- Two-panel axial: CT | PSMA PET, 18F-PSMA tracer
- slice 364 of 466
- PET matrix 200×200, 4.1 mm in-plane voxel size
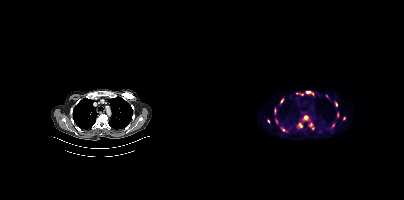
Findings: Coordinates are pixels of the whole 404×200 image, on the PET (right) panel. (showing 14 of 15 foci) PSMA-avid tumor lesion bounding boxes (x1, y1, x2, y2): x1=305 y1=90 x2=314 y2=96 | x1=303 y1=115 x2=308 y2=120 | x1=296 y1=92 x2=303 y2=95 | x1=298 y1=123 x2=302 y2=127 | x1=274 y1=108 x2=276 y2=114 | x1=335 y1=102 x2=337 y2=106 | x1=267 y1=119 x2=270 y2=123 | x1=275 y1=119 x2=277 y2=123. Small PSMA-avid foci (2 to 4 PET voxels across) near (center x, center y): (310, 124) | (283, 129) | (344, 118) | (333, 125) | (312, 128) | (326, 95).